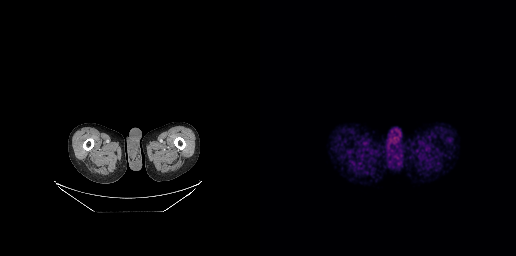
This slice has no annotated PSMA-avid lesion.